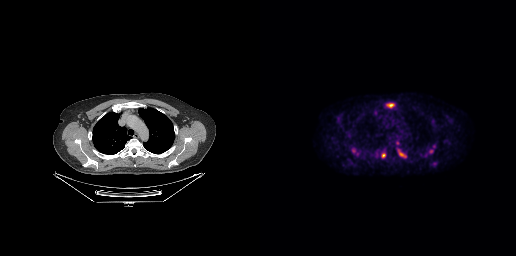
Findings: Coordinates are pixels of the whole 516×256 image, on the PET (right) panel. (showing 5 of 6 foci) PSMA-avid tumor lesion bounding box (x0, y0)-(x1, y1): (387, 103)-(393, 107). Small PSMA-avid foci (2 to 4 PET voxels across) near (center x, center y): (353, 150) / (383, 155) / (401, 154) / (431, 151).
Technique: Left: CT. Right: PSMA PET, same axial level, 18F tracer.